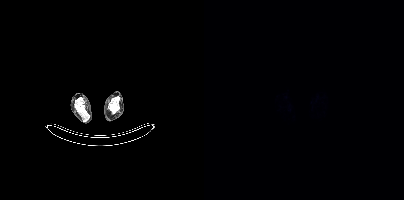
- Two-panel axial: CT | PSMA PET, [18F]PSMA-1007 tracer
- PET matrix 200×200, 4.1 mm in-plane voxel size
Findings: Negative for PSMA-avid disease on this slice.